- the face region was removed for patient privacy by blanking a rectangle over the head
- Left: CT. Right: PSMA PET, same axial level, 18F tracer
- acquired on Siemens Biograph mCT Flow 20
- slice position z = -883 mm
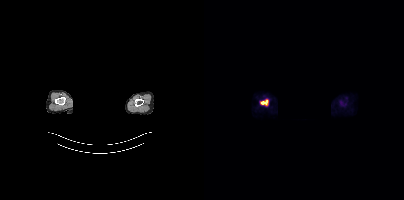
Findings: Coordinates are pixels of the whole 404×200 image, on the PET (right) panel. PSMA-avid tumor lesion bounding box (x0,y0,x1,y1): [260,99,268,105].